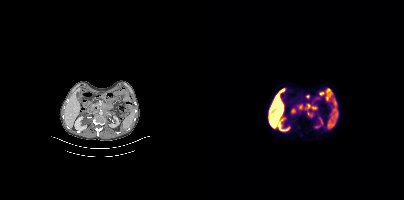
Coordinates are pixels of the whole 404×200 image, on the PET (right) panel. PSMA-avid tumor lesion bounding boxes (x1, y1, x2, y2): x1=307 y1=110 x2=313 y2=117 / x1=307 y1=104 x2=310 y2=108 / x1=312 y1=106 x2=315 y2=110. Small PSMA-avid focus (2 to 4 PET voxels across) near (center x, center y): (300, 106).